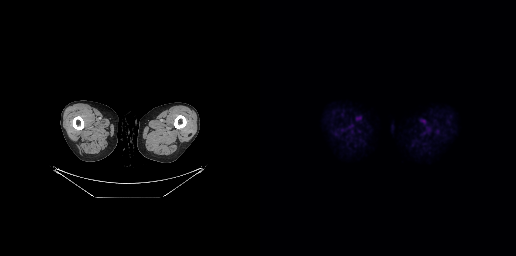
Two-panel axial: CT | PSMA PET, 18F-PSMA tracer. Acquired on GE Discovery 690. Negative for PSMA-avid disease on this slice.